Some pixels were blanked for anonymization.
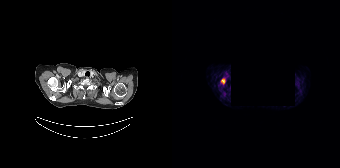
Coordinates are pixels of the whole 340×168 image, on the PET (right) panel. PSMA-avid tumor lesion bounding box (x0, y0)-(x1, y1): (221, 78)-(225, 84).